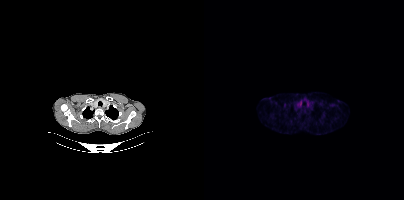
{"modality":"PSMA PET/CT","view":"axial","tracer":"18F-PSMA","image_size":[404,200],"boxes_on":"pet_panel","coord_format":"x0,y0,x1,y1","partial":true,"lesion_bboxes":[]}